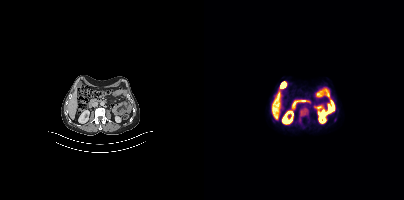
Coordinates are pixels of the whole 404×200 image, on the PET (right) panel. PSMA-avid tumor lesion bounding boxes:
| # | x0 | y0 | x1 | y1 |
|---|---|---|---|---|
| 1 | 301 | 108 | 307 | 115 |
Left: CT. Right: PSMA PET, same axial level, 18F tracer. Acquired on Siemens Biograph mCT Flow 20.